Technique: Left: CT. Right: PSMA PET, same axial level, 18F tracer. slice position z = -702 mm.
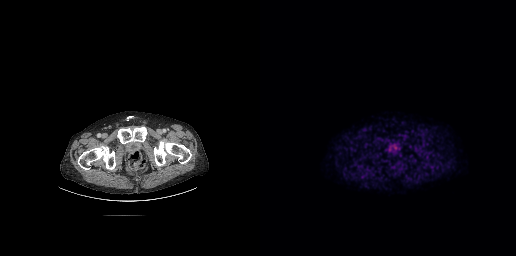
Findings: This slice has no annotated PSMA-avid lesion.